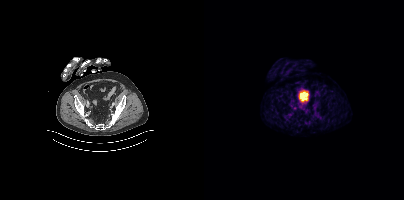
Negative for PSMA-avid disease on this slice. Paired axial CT (left) and PSMA PET (right), 68Ga tracer. Acquired on Siemens Biograph mCT Flow 20. PET matrix 200×200, 4.1 mm in-plane voxel size.